Technique: Left: CT. Right: PSMA PET, same axial level, 18F-PSMA tracer. slice position z = -823 mm.
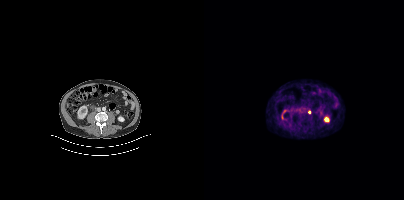
Findings: Coordinates are pixels of the whole 404×200 image, on the PET (right) panel. Small PSMA-avid focus (2 to 4 PET voxels across) near (center x, center y): (309, 112).